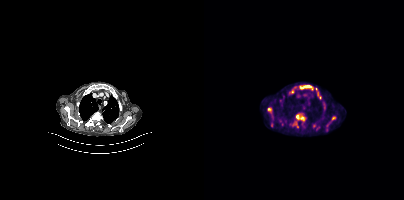
{"modality":"PSMA PET/CT","view":"axial","tracer":"[18F]PSMA-1007","image_size":[404,200],"boxes_on":"pet_panel","coord_format":"x0,y0,x1,y1","partial":true,"lesion_bboxes":[[296,114,305,121],[300,85,312,89],[270,119,274,126],[291,122,298,127],[267,107,271,112],[326,124,329,131]],"small_foci_centers":[[292,92]]}